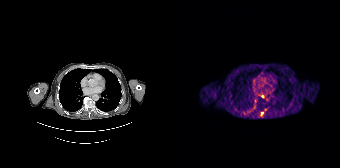
Coordinates are pixels of the whole 340×168 image, on the PET (right) panel. (showing 1 of 3 foci) Small PSMA-avid focus (2 to 4 PET voxels across) near (center x, center y): (262, 113). Left: CT. Right: PSMA PET, same axial level, [68Ga]Ga-PSMA-11 tracer. Acquired on Siemens Biograph 64-4R TruePoint. PET matrix 168×168, 4.1 mm in-plane voxel size.